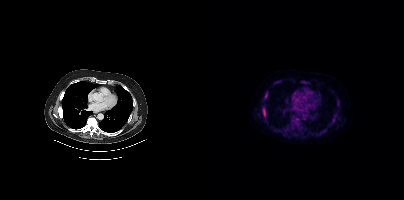
{"image_size":[404,200],"boxes_on":"pet_panel","coord_format":"x0,y0,x1,y1","lesion_bboxes":[[265,92,267,96],[263,110,265,114]],"modality":"PSMA PET/CT","view":"axial","tracer":"18F-PSMA"}